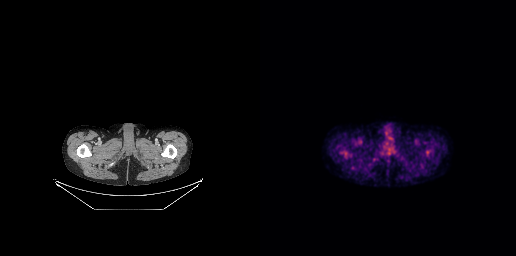
No tumor lesions annotated on this slice. Left: CT. Right: PSMA PET, same axial level, [18F]PSMA-1007 tracer. PET matrix 256×256, 2.7 mm in-plane voxel size.